modality: PSMA PET/CT | tracer: 18F | view: axial
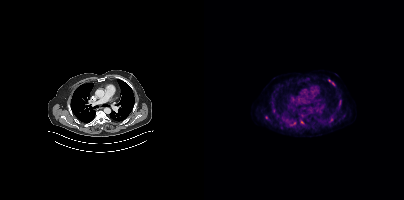
Coordinates are pixels of the whole 404×200 image, on the PET (right) panel. (showing 8 of 10 foci) PSMA-avid tumor lesion bounding boxes (x1, y1, x2, y2): x1=329 y1=118 x2=333 y2=122; x1=339 y1=100 x2=341 y2=107; x1=300 y1=120 x2=304 y2=124. Small PSMA-avid foci (2 to 4 PET voxels across) near (center x, center y): (333, 83); (266, 117); (329, 80); (302, 115); (294, 123).